Left: CT. Right: PSMA PET, same axial level, 18F-PSMA tracer. PET matrix 200×200, 4.1 mm in-plane voxel size.
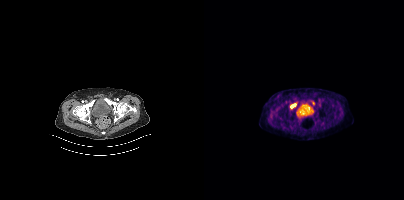
Coordinates are pixels of the whole 404×200 image, on the PET (right) panel. PSMA-avid tumor lesion bounding boxes:
| # | x0 | y0 | x1 | y1 |
|---|---|---|---|---|
| 1 | 291 | 103 | 296 | 108 |